modality: PSMA PET/CT | tracer: 18F-PSMA | view: axial
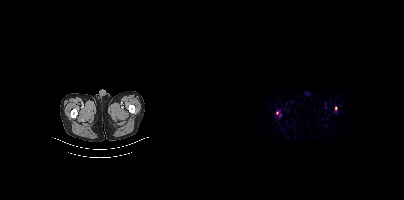
Coordinates are pixels of the whole 404×200 image, on the PET (right) panel. (showing 1 of 2 foci) Small PSMA-avid focus (2 to 4 PET voxels across) near (center x, center y): (335, 108).